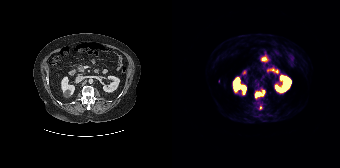
Coordinates are pixels of the whole 340×168 image, on the PET (right) panel. PSMA-avid tumor lesion bounding boxes:
| # | x0 | y0 | x1 | y1 |
|---|---|---|---|---|
| 1 | 255 | 90 | 264 | 97 |
Small PSMA-avid focus (2 to 4 PET voxels across) near (center x, center y): (260, 107).
Paired axial CT (left) and PSMA PET (right), [68Ga]Ga-PSMA-11 tracer. Acquired on Siemens Biograph 64-4R TruePoint. Slice 109 of 195.